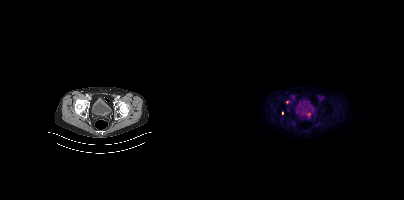
{"modality":"PSMA PET/CT","view":"axial","tracer":"18F-PSMA","image_size":[404,200],"boxes_on":"pet_panel","coord_format":"x0,y0,x1,y1","partial":true,"lesion_bboxes":[],"small_foci_centers":[[282,112]]}